Two-panel axial: CT | PSMA PET, [18F]PSMA-1007 tracer. Acquired on Siemens Biograph mCT Flow 20. Slice position z = -185 mm.
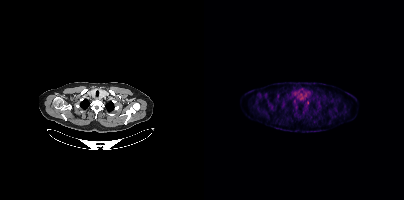
Coordinates are pixels of the whole 404×200 image, on the PET (right) panel. Small PSMA-avid focus (2 to 4 PET voxels across) near (center x, center y): (307, 102).